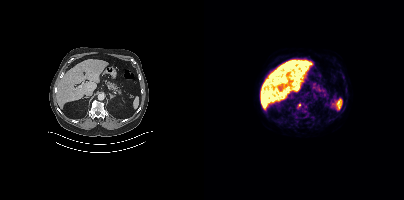
- Two-panel axial: CT | PSMA PET, 18F-PSMA tracer
Findings: Coordinates are pixels of the whole 404×200 image, on the PET (right) panel. Small PSMA-avid focus (2 to 4 PET voxels across) near (center x, center y): (299, 105).